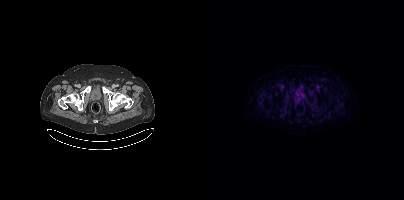
No PSMA-avid tumor lesions on this slice. Two-panel axial: CT | PSMA PET, [18F]PSMA-1007 tracer. Acquired on Siemens Biograph mCT Flow 20. Slice position z = -721 mm. PET matrix 200×200, 4.1 mm in-plane voxel size.